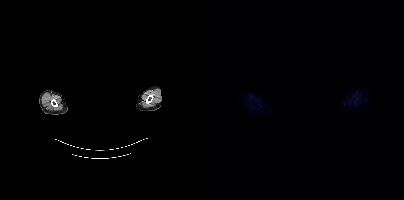
{"modality":"PSMA PET/CT","view":"axial","tracer":"[18F]PSMA-1007","image_size":[404,200],"boxes_on":"pet_panel","coord_format":"x0,y0,x1,y1","redaction":"head region blanked (face removed)","psma_avid_lesions":false}